Technique: Left: CT. Right: PSMA PET, same axial level, 18F-PSMA tracer. acquired on Siemens Biograph mCT Flow 20. PET matrix 200×200, 4.1 mm in-plane voxel size.
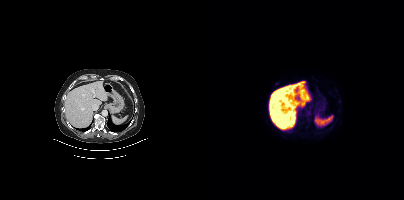
Findings: Only PSMA-avid lesion pieces thinner than 2 PET voxels on this slice (not listed).